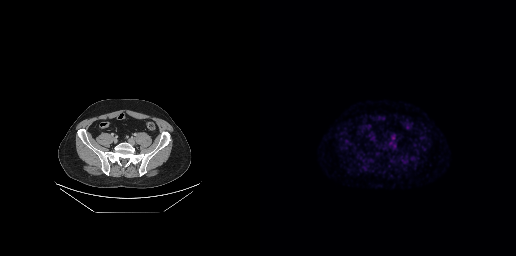
Findings: Negative for PSMA-avid disease on this slice.
Technique: Left: CT. Right: PSMA PET, same axial level, [18F]PSMA-1007 tracer.